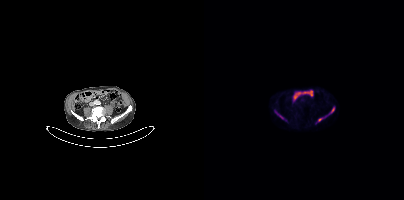
{"modality":"PSMA PET/CT","view":"axial","tracer":"18F-PSMA","image_size":[404,200],"boxes_on":"pet_panel","coord_format":"x0,y0,x1,y1","lesion_bboxes":[[274,110,286,120],[330,107,334,113],[318,118,322,121]]}